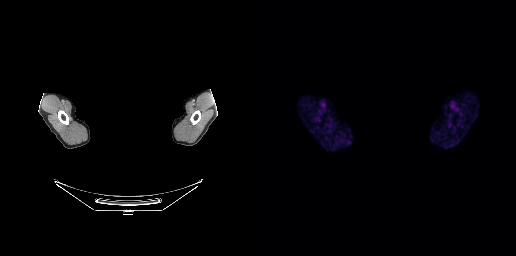
{"modality":"PSMA PET/CT","view":"axial","tracer":"68Ga-PSMA","image_size":[516,256],"boxes_on":"pet_panel","coord_format":"x0,y0,x1,y1","psma_avid_lesions":false,"deidentification":"head region blacked out before release"}